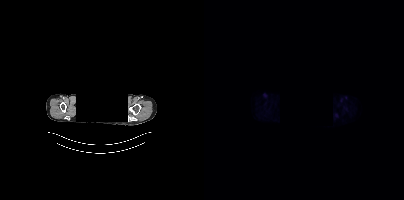
Findings: No PSMA-avid tumor lesions on this slice.
Technique: Two-panel axial: CT | PSMA PET, 18F tracer. acquired on Siemens Biograph mCT Flow 20. PET matrix 200×200, 4.1 mm in-plane voxel size.
Note: Facial anatomy redacted by setting a rectangular region of the head to black.